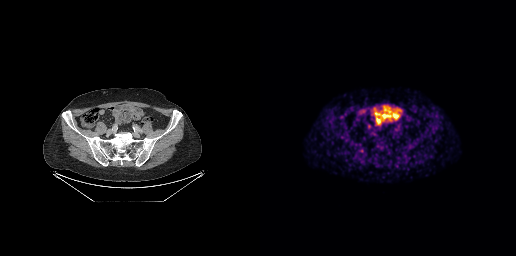
modality: PSMA PET/CT | tracer: [68Ga]Ga-PSMA-11 | view: axial
No PSMA-avid tumor lesions on this slice.